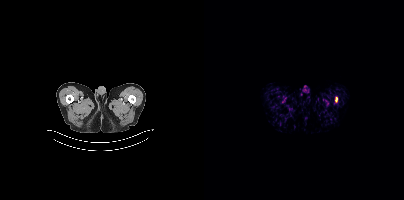
{"modality":"PSMA PET/CT","view":"axial","tracer":"[18F]PSMA-1007","image_size":[404,200],"boxes_on":"pet_panel","coord_format":"x0,y0,x1,y1","lesion_bboxes":[[335,97,337,102]]}